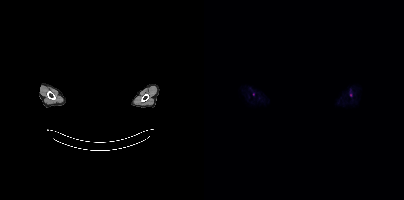
Technique: Left: CT. Right: PSMA PET, same axial level, 18F tracer. acquired on Siemens Biograph mCT Flow 20. PET matrix 200×200, 4.1 mm in-plane voxel size.
Note: Head region blanked for anonymization (face removed).
Findings: Coordinates are pixels of the whole 404×200 image, on the PET (right) panel. Small PSMA-avid focus (2 to 4 PET voxels across) near (center x, center y): (253, 94).